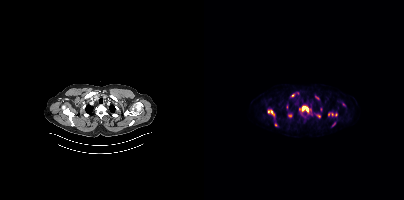
{"modality":"PSMA PET/CT","view":"axial","tracer":"18F","image_size":[404,200],"boxes_on":"pet_panel","coord_format":"x0,y0,x1,y1","partial":true,"lesion_bboxes":[[268,110,274,115],[302,106,308,110]],"small_foci_centers":[[317,97],[318,116],[290,115],[292,95],[275,125]]}